Left: CT. Right: PSMA PET, same axial level, [18F]PSMA-1007 tracer. Slice position z = -314 mm. PET matrix 200×200, 4.1 mm in-plane voxel size.
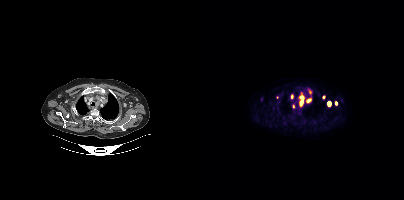
Coordinates are pixels of the whole 404×200 image, on the PET (right) panel. PSMA-avid tumor lesion bounding boxes (partial; 1 more focus not listed):
| # | x0 | y0 | x1 | y1 |
|---|---|---|---|---|
| 1 | 299 | 92 | 304 | 106 |
| 2 | 327 | 101 | 331 | 106 |
| 3 | 306 | 98 | 311 | 103 |
| 4 | 291 | 94 | 293 | 98 |
| 5 | 335 | 101 | 337 | 105 |
Small PSMA-avid foci (2 to 4 PET voxels across) near (center x, center y): (310, 91); (323, 97); (293, 106); (277, 97).